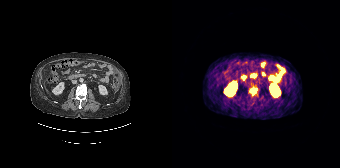
{"modality":"PSMA PET/CT","view":"axial","tracer":"[68Ga]Ga-PSMA-11","image_size":[340,168],"boxes_on":"pet_panel","coord_format":"x0,y0,x1,y1","lesion_bboxes":[[249,87,256,95]]}